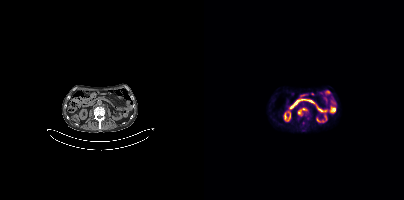
{"modality":"PSMA PET/CT","view":"axial","tracer":"[18F]PSMA-1007","image_size":[404,200],"boxes_on":"pet_panel","coord_format":"x0,y0,x1,y1","lesion_bboxes":[[298,108,306,115]],"small_foci_centers":[[298,118]]}